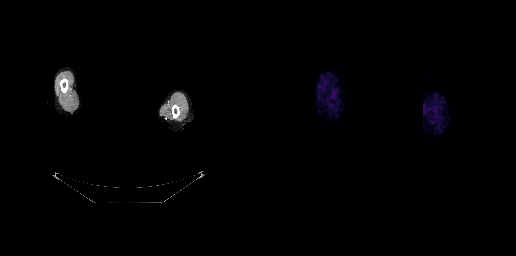
This slice has no annotated PSMA-avid lesion. Left: CT. Right: PSMA PET, same axial level, 18F-PSMA tracer. Acquired on GE Discovery 690. Slice 260 of 263. PET matrix 256×256, 2.7 mm in-plane voxel size. Facial anatomy redacted by setting a rectangular region of the head to black.